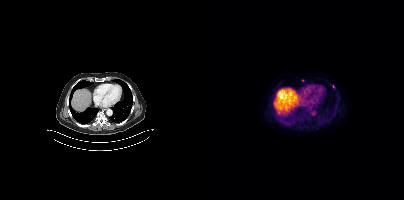
Technique: Left: CT. Right: PSMA PET, same axial level, [18F]PSMA-1007 tracer. slice 249 of 393. PET matrix 200×200, 4.1 mm in-plane voxel size.
Findings: Coordinates are pixels of the whole 404×200 image, on the PET (right) panel. (showing 1 of 2 foci) Small PSMA-avid focus (2 to 4 PET voxels across) near (center x, center y): (333, 86).